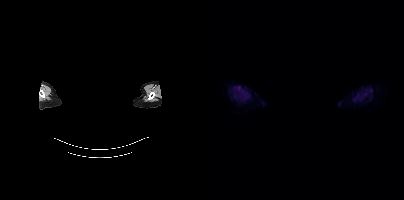
{"modality":"PSMA PET/CT","view":"axial","tracer":"[18F]PSMA-1007","image_size":[404,200],"boxes_on":"pet_panel","coord_format":"x0,y0,x1,y1","de-identification":"rectangular block over head set to black","psma_avid_lesions":false}